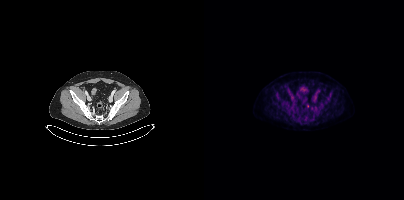
Only PSMA-avid lesion pieces thinner than 2 PET voxels on this slice (not listed).